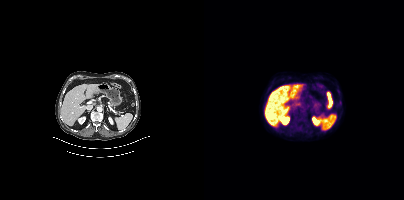
Technique: Paired axial CT (left) and PSMA PET (right), [18F]PSMA-1007 tracer. acquired on Siemens Biograph mCT Flow 20.
Findings: Negative for PSMA-avid disease on this slice.